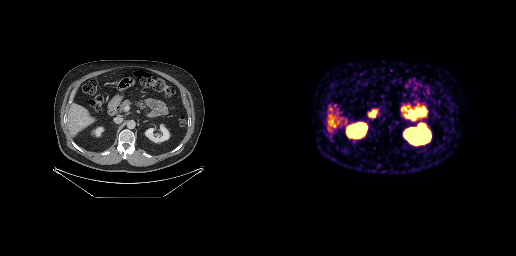
Coordinates are pixels of the whole 516×256 image, on the PET (right) panel. PSMA-avid tumor lesion bounding box (x0,y0,x1,y1): [368,112,371,117].